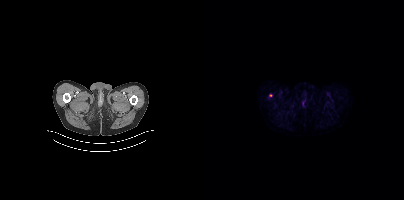
Coordinates are pixels of the whole 404×200 image, on the PET (right) panel. (showing 1 of 2 foci) Small PSMA-avid focus (2 to 4 PET voxels across) near (center x, center y): (270, 95).
modality: PSMA PET/CT | tracer: 18F | view: axial | PET matrix: 200×200